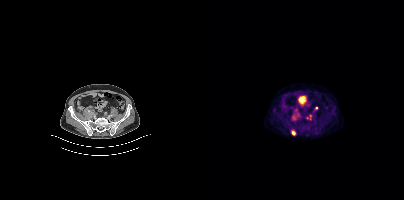
Coordinates are pixels of the whole 404×200 image, on the PET (right) panel. PSMA-avid tumor lesion bounding box (x0, y0)-(x1, y1): (291, 129)-(296, 135). Two-panel axial: CT | PSMA PET, 18F tracer. Acquired on Siemens Biograph mCT Flow 20. PET matrix 200×200, 4.1 mm in-plane voxel size.